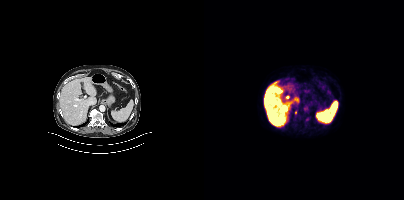
Findings: Coordinates are pixels of the whole 404×200 image, on the PET (right) panel. Small PSMA-avid focus (2 to 4 PET voxels across) near (center x, center y): (295, 112).
- Paired axial CT (left) and PSMA PET (right), 18F-PSMA tracer
- PET matrix 200×200, 4.1 mm in-plane voxel size